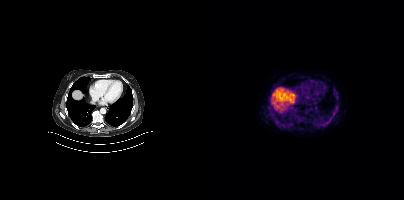
Findings: Negative for PSMA-avid disease on this slice.
- Two-panel axial: CT | PSMA PET, [18F]PSMA-1007 tracer
- PET matrix 200×200, 4.1 mm in-plane voxel size